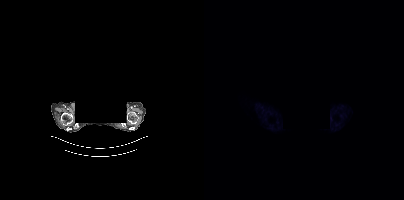
Paired axial CT (left) and PSMA PET (right), 18F tracer. PET matrix 200×200, 4.1 mm in-plane voxel size. De-identified by setting a box covering the face to black before release. This slice has no annotated PSMA-avid lesion.